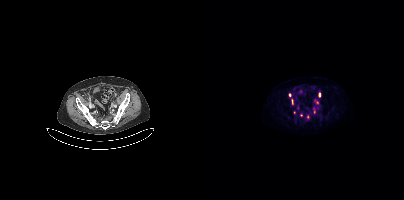
Coordinates are pixels of the whole 404×200 image, on the PET (right) panel. (showing 8 of 9 foci) PSMA-avid tumor lesion bounding boxes (x0,y0,x1,y1): [314,99,318,104] [291,99,293,104] [313,108,315,112]. Small PSMA-avid foci (2 to 4 PET voxels across) near (center x, center y): (319, 94) (301, 115) (289, 95) (294, 112) (307, 116). Left: CT. Right: PSMA PET, same axial level, [18F]PSMA-1007 tracer. Acquired on Siemens Biograph mCT Flow 20. Slice position z = -28 mm.